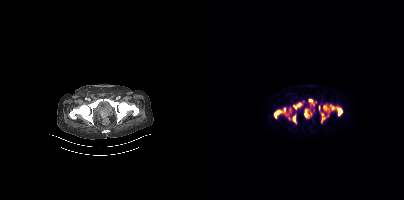
modality: PSMA PET/CT | tracer: 68Ga | view: axial | PET matrix: 200×200
Negative for PSMA-avid disease on this slice.